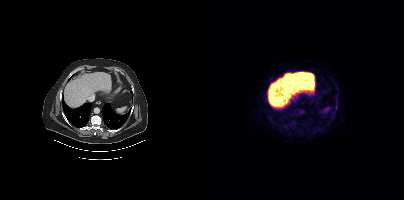
Coordinates are pixels of the whole 404×200 image, on the PET (right) panel. Small PSMA-avid focus (2 to 4 PET voxels across) near (center x, center y): (336, 107).